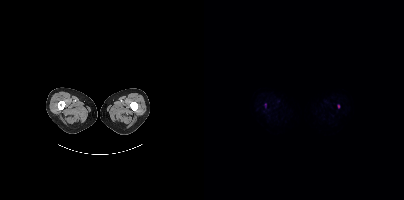
Coordinates are pixels of the whole 404×200 image, on the PET (right) panel. Small PSMA-avid foci (2 to 4 PET voxels across) near (center x, center y): (265, 104); (338, 106).